- Left: CT. Right: PSMA PET, same axial level, 68Ga tracer
- PET matrix 168×168, 4.1 mm in-plane voxel size
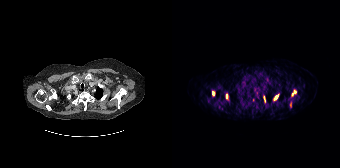
Findings: Coordinates are pixels of the whole 340×168 image, on the PET (right) panel. PSMA-avid tumor lesion bounding boxes (x0, y0)-(x1, y1): (273, 94)-(279, 100) / (291, 89)-(296, 96) / (212, 91)-(215, 96) / (226, 93)-(228, 99) / (264, 96)-(265, 102). Small PSMA-avid focus (2 to 4 PET voxels across) near (center x, center y): (290, 104).